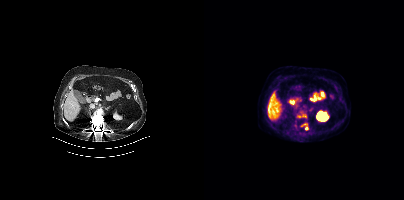
modality: PSMA PET/CT | tracer: 18F-PSMA | view: axial
Coordinates are pixels of the whole 404×200 image, on the PET (right) panel. (showing 2 of 4 foci) PSMA-avid tumor lesion bounding box (x0,y0,x1,y1): [297,112,305,117]. Small PSMA-avid focus (2 to 4 PET voxels across) near (center x, center y): (306, 128).